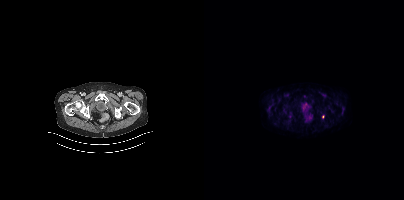
Only PSMA-avid lesion pieces thinner than 2 PET voxels on this slice (not listed).